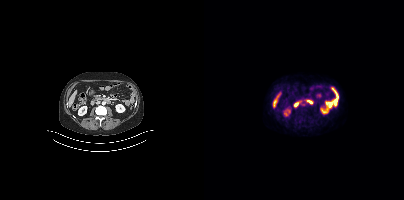
{"modality":"PSMA PET/CT","view":"axial","tracer":"[18F]PSMA-1007","image_size":[404,200],"boxes_on":"pet_panel","coord_format":"x0,y0,x1,y1","psma_avid_lesions":false}